The head region is masked for de-identification.
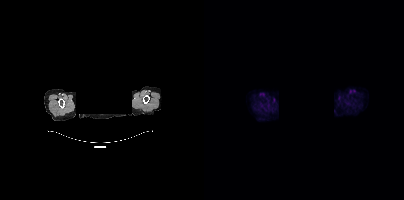
No PSMA-avid tumor lesions on this slice.